- Left: CT. Right: PSMA PET, same axial level, [68Ga]Ga-PSMA-11 tracer
- slice 262 of 413
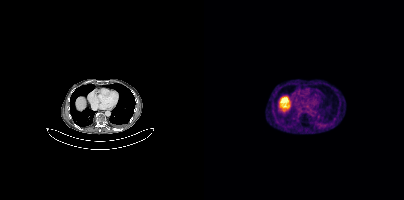
Findings: No PSMA-avid tumor lesions on this slice.